Technique: Two-panel axial: CT | PSMA PET, 68Ga tracer.
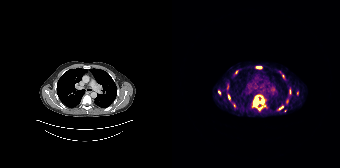
Findings: Coordinates are pixels of the whole 340×168 image, on the PET (right) panel. (showing 11 of 12 foci) PSMA-avid tumor lesion bounding boxes (x0, y0)-(x1, y1): (253, 95)-(265, 110); (256, 66)-(261, 68); (289, 89)-(291, 94); (227, 85)-(228, 89); (228, 95)-(230, 99). Small PSMA-avid foci (2 to 4 PET voxels across) near (center x, center y): (281, 107); (283, 76); (219, 92); (297, 93); (234, 105); (236, 72).